- Paired axial CT (left) and PSMA PET (right), 18F tracer
- slice 288 of 411
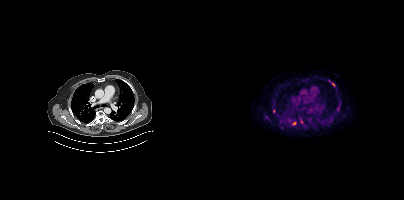
Findings: Coordinates are pixels of the whole 404×200 image, on the PET (right) panel. (showing 7 of 9 foci) PSMA-avid tumor lesion bounding boxes (x1, y1, x2, y2): x1=337 y1=103 x2=340 y2=111 | x1=292 y1=122 x2=296 y2=125 | x1=300 y1=118 x2=303 y2=123 | x1=329 y1=118 x2=332 y2=122 | x1=332 y1=82 x2=335 y2=86. Small PSMA-avid foci (2 to 4 PET voxels across) near (center x, center y): (273, 111) | (310, 120).